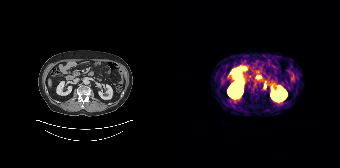
modality: PSMA PET/CT | tracer: [68Ga]Ga-PSMA-11 | view: axial
Coordinates are pixels of the whole 340×168 image, on the PET (right) panel. Small PSMA-avid focus (2 to 4 PET voxels across) near (center x, center y): (264, 86).